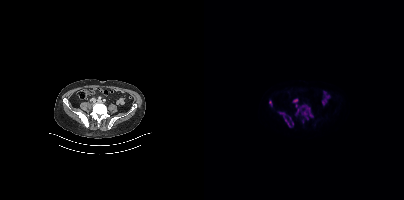
Left: CT. Right: PSMA PET, same axial level, 18F-PSMA tracer.
Coordinates are pixels of the whole 404×200 image, on the PET (right) panel. PSMA-avid tumor lesion bounding boxes:
| # | x0 | y0 | x1 | y1 |
|---|---|---|---|---|
| 1 | 297 | 105 | 313 | 117 |
| 2 | 279 | 111 | 293 | 127 |
| 3 | 293 | 99 | 297 | 102 |
| 4 | 302 | 118 | 304 | 123 |
| 5 | 269 | 101 | 272 | 105 |